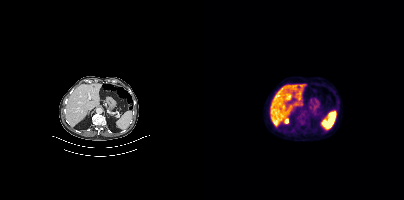
- Left: CT. Right: PSMA PET, same axial level, 18F-PSMA tracer
- acquired on Siemens Biograph mCT Flow 20
- PET matrix 200×200, 4.1 mm in-plane voxel size
Findings: This slice has no annotated PSMA-avid lesion.